Technique: Left: CT. Right: PSMA PET, same axial level, 18F tracer. acquired on Siemens Biograph mCT Flow 20. slice 29 of 435.
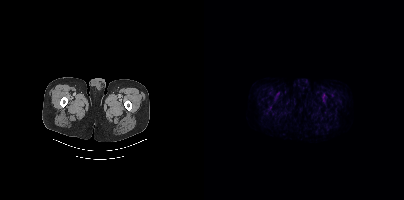
Findings: Negative for PSMA-avid disease on this slice.